Paired axial CT (left) and PSMA PET (right), [18F]PSMA-1007 tracer. Acquired on Siemens Biograph mCT Flow 20. PET matrix 200×200, 4.1 mm in-plane voxel size.
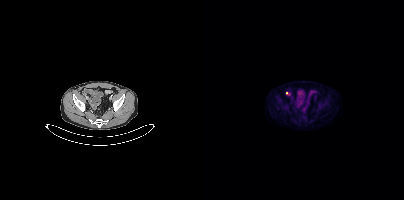
Coordinates are pixels of the whole 404×200 image, on the PET (right) panel. Small PSMA-avid focus (2 to 4 PET voxels across) near (center x, center y): (286, 93).